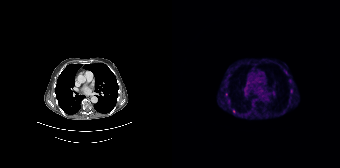
{"modality":"PSMA PET/CT","view":"axial","tracer":"[68Ga]Ga-PSMA-11","image_size":[340,168],"boxes_on":"pet_panel","coord_format":"x0,y0,x1,y1","partial":true,"lesion_bboxes":[],"small_foci_centers":[[286,72],[234,111],[226,94],[229,101]]}